Left: CT. Right: PSMA PET, same axial level, [18F]PSMA-1007 tracer.
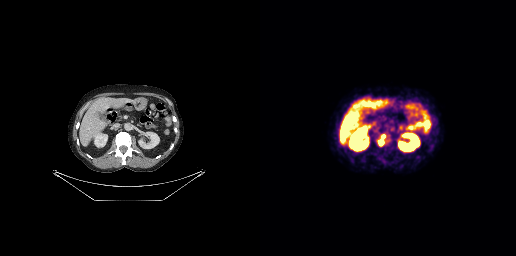
Coordinates are pixels of the whole 516×256 image, on the PET (right) panel. PSMA-avid tumor lesion bounding boxes:
| # | x0 | y0 | x1 | y1 |
|---|---|---|---|---|
| 1 | 379 | 135 | 385 | 145 |